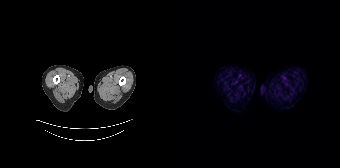
Negative for PSMA-avid disease on this slice.